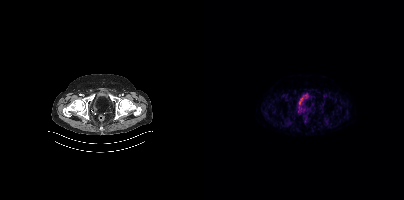
modality: PSMA PET/CT | tracer: [18F]PSMA-1007 | view: axial
No tumor lesions annotated on this slice.